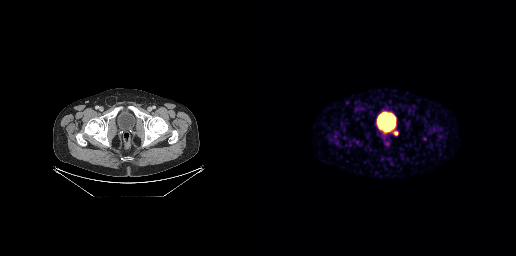
Coordinates are pixels of the whole 516×256 image, on the PET (right) panel. PSMA-avid tumor lesion bounding boxes:
| # | x0 | y0 | x1 | y1 |
|---|---|---|---|---|
| 1 | 393 | 130 | 398 | 135 |
Two-panel axial: CT | PSMA PET, [68Ga]Ga-PSMA-11 tracer. Slice 52 of 263.